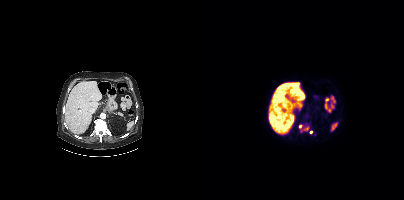
Coordinates are pixels of the whole 404×200 image, on the PET (right) panel. PSMA-avid tumor lesion bounding box (x0,y0,x1,y1): [299,124,309,132]. Small PSMA-avid focus (2 to 4 PET voxels across) near (center x, center y): (310, 132).
modality: PSMA PET/CT | tracer: [18F]PSMA-1007 | view: axial | PET matrix: 200×200